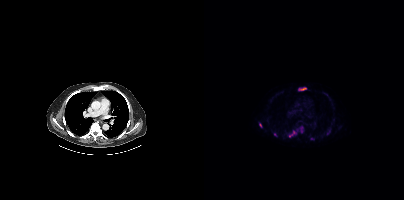
Technique: Paired axial CT (left) and PSMA PET (right), 18F-PSMA tracer. acquired on Siemens Biograph mCT Flow 20.
Findings: Coordinates are pixels of the whole 404×200 image, on the PET (right) panel. PSMA-avid tumor lesion bounding boxes (x0,y0,x1,y1): [299,87,306,90], [259,123,261,127]. Small PSMA-avid foci (2 to 4 PET voxels across) near (center x, center y): (290, 135), (275, 134), (312, 138), (293, 132).